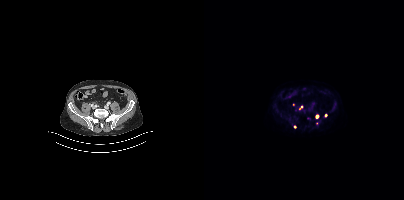
Technique: Two-panel axial: CT | PSMA PET, [18F]PSMA-1007 tracer. PET matrix 200×200, 4.1 mm in-plane voxel size.
Findings: Coordinates are pixels of the whole 404×200 image, on the PET (right) panel. (showing 1 of 4 foci) Small PSMA-avid focus (2 to 4 PET voxels across) near (center x, center y): (301, 106).